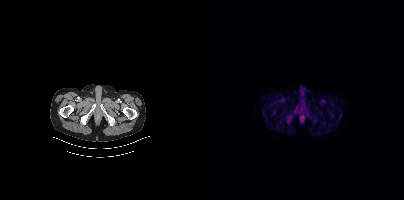
Two-panel axial: CT | PSMA PET, 18F tracer. Acquired on Siemens Biograph mCT Flow 20. Slice 56 of 409. PET matrix 200×200, 4.1 mm in-plane voxel size. This slice has no annotated PSMA-avid lesion.